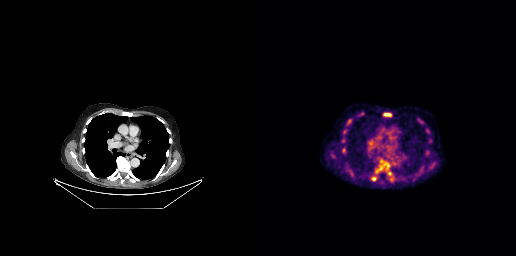
Coordinates are pixels of the whole 516×256 image, on the PET (right) panel. (showing 7 of 8 foci) PSMA-avid tumor lesion bounding boxes (x0, y0)-(x1, y1): (376, 160)-(389, 172) | (383, 113)-(391, 116) | (346, 118)-(352, 125). Small PSMA-avid foci (2 to 4 PET voxels across) near (center x, center y): (389, 173) | (374, 179) | (343, 141) | (393, 178).